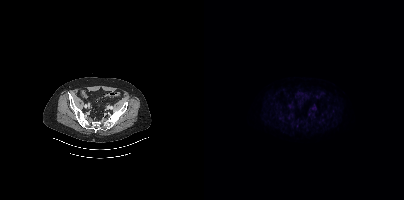
{"modality":"PSMA PET/CT","view":"axial","tracer":"18F","image_size":[404,200],"boxes_on":"pet_panel","coord_format":"x0,y0,x1,y1","partial":true,"lesion_bboxes":[]}